Left: CT. Right: PSMA PET, same axial level, 18F-PSMA tracer. Slice 256 of 429. PET matrix 200×200, 4.1 mm in-plane voxel size.
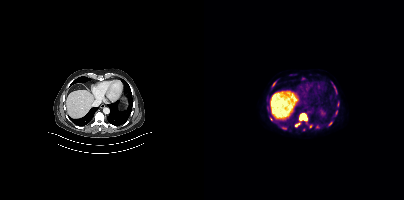
Coordinates are pixels of the whole 404×200 image, on the PET (right) panel. PSMA-avid tumor lesion bounding boxes (partial; 1 more focus not listed):
| # | x0 | y0 | x1 | y1 |
|---|---|---|---|---|
| 1 | 299 | 113 | 307 | 120 |
| 2 | 272 | 82 | 275 | 86 |
| 3 | 282 | 127 | 286 | 129 |
Small PSMA-avid foci (2 to 4 PET voxels across) near (center x, center y): (336, 112); (271, 119); (296, 125); (310, 126); (330, 123).